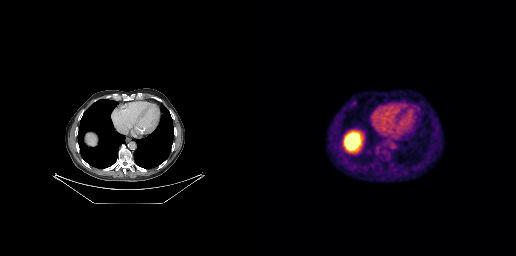
Technique: Left: CT. Right: PSMA PET, same axial level, 18F tracer. acquired on GE Discovery 690. PET matrix 256×256, 2.7 mm in-plane voxel size.
Findings: Coordinates are pixels of the whole 516×256 image, on the PET (right) panel. PSMA-avid tumor lesion bounding box (x0, y0)-(x1, y1): (351, 102)-(355, 105).